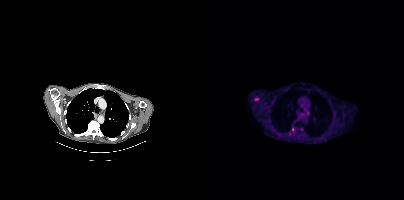
Coordinates are pixels of the whole 404×200 image, on the PET (right) panel. PSMA-avid tumor lesion bounding boxes (partial; 3 more foci not listed):
| # | x0 | y0 | x1 | y1 |
|---|---|---|---|---|
| 1 | 254 | 97 | 259 | 101 |
Small PSMA-avid foci (2 to 4 PET voxels across) near (center x, center y): (293, 129); (302, 129); (289, 133); (304, 110).
Two-panel axial: CT | PSMA PET, 18F tracer. Acquired on Siemens Biograph mCT Flow 20. Slice 292 of 403.